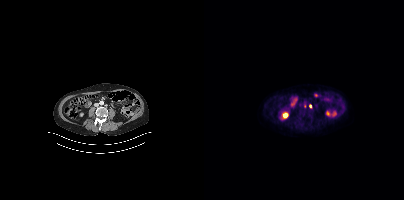
Findings: Coordinates are pixels of the whole 404×200 image, on the PET (right) panel. Small PSMA-avid foci (2 to 4 PET voxels across) near (center x, center y): (310, 106); (304, 106).
- Paired axial CT (left) and PSMA PET (right), 18F-PSMA tracer
- acquired on Siemens Biograph mCT Flow 20